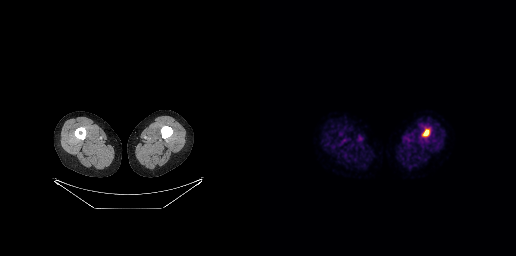
modality: PSMA PET/CT | tracer: 18F | view: axial | PET matrix: 256×256
Coordinates are pixels of the whole 516×256 image, on the PET (right) panel. PSMA-avid tumor lesion bounding box (x1, y1, x2, y2): x1=424 y1=130 x2=428 y2=135.